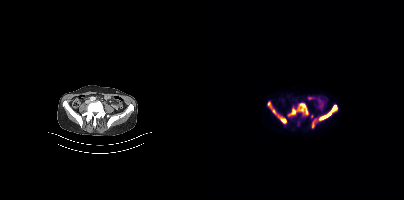
Findings: Coordinates are pixels of the whole 404×200 image, on the PET (right) panel. PSMA-avid tumor lesion bounding boxes (x1, y1, x2, y2): x1=288 y1=103 x2=308 y2=116 / x1=319 y1=104 x2=337 y2=120 / x1=267 y1=101 x2=286 y2=123 / x1=312 y1=119 x2=315 y2=127. Small PSMA-avid focus (2 to 4 PET voxels across) near (center x, center y): (311, 116).
Technique: Two-panel axial: CT | PSMA PET, [18F]PSMA-1007 tracer. slice 141 of 421. PET matrix 200×200, 4.1 mm in-plane voxel size.